Left: CT. Right: PSMA PET, same axial level, 18F tracer. Acquired on Siemens Biograph mCT Flow 20.
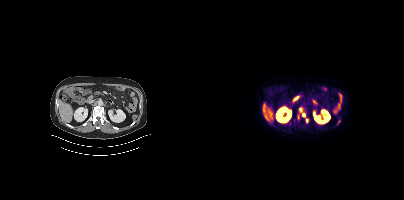
Coordinates are pixels of the whole 404×200 image, on the PET (right) panel. (showing 3 of 4 foci) Small PSMA-avid foci (2 to 4 PET voxels across) near (center x, center y): (303, 114); (300, 108); (267, 119).